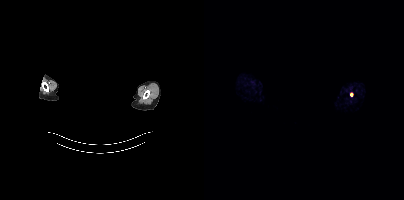
Coordinates are pixels of the whole 404×200 image, on the PET (right) panel. Small PSMA-avid focus (2 to 4 PET voxels across) near (center x, center y): (351, 94). The head region is masked for de-identification. Paired axial CT (left) and PSMA PET (right), 68Ga-PSMA tracer. Slice 357 of 373. PET matrix 200×200, 4.1 mm in-plane voxel size.